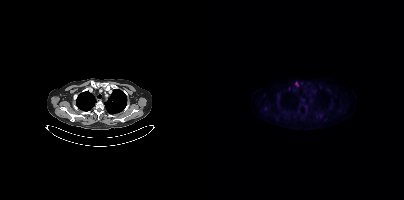
{"modality":"PSMA PET/CT","view":"axial","tracer":"18F-PSMA","image_size":[404,200],"boxes_on":"pet_panel","coord_format":"x0,y0,x1,y1","partial":true,"lesion_bboxes":[[295,82,298,86]]}